- Left: CT. Right: PSMA PET, same axial level, 18F tracer
- PET matrix 200×200, 4.1 mm in-plane voxel size
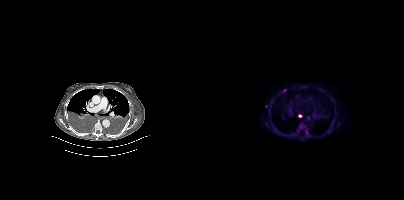
Findings: Coordinates are pixels of the whole 404×200 image, on the PET (right) panel. PSMA-avid tumor lesion bounding boxes (x0,y0,x1,y1): [297,123,304,132] [305,129,308,136]. Small PSMA-avid foci (2 to 4 PET voxels across) near (center x, center y): (308, 118) (284, 90) (300, 115) (266, 106).